Technique: Two-panel axial: CT | PSMA PET, 18F-PSMA tracer. slice 177 of 403. PET matrix 200×200, 4.1 mm in-plane voxel size.
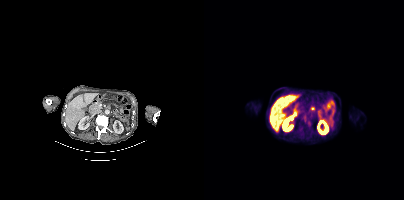
Findings: Coordinates are pixels of the whole 404×200 image, on the PET (right) panel. PSMA-avid tumor lesion bounding box (x0, y0)-(x1, y1): (302, 115)-(306, 122).